- face de-identified by blanking a block of the head
- Two-panel axial: CT | PSMA PET, [18F]PSMA-1007 tracer
- slice 323 of 367
- PET matrix 200×200, 4.1 mm in-plane voxel size
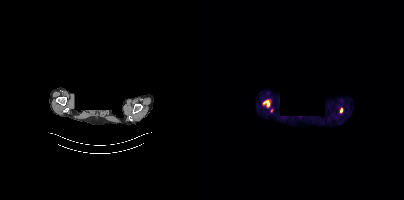
Findings: Negative for PSMA-avid disease on this slice.